Paired axial CT (left) and PSMA PET (right), 18F-PSMA tracer. PET matrix 200×200, 4.1 mm in-plane voxel size.
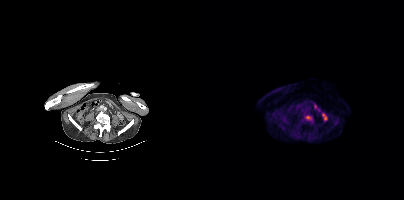
Coordinates are pixels of the whole 404×200 image, on the PET (right) panel. PSMA-avid tumor lesion bounding boxes:
| # | x0 | y0 | x1 | y1 |
|---|---|---|---|---|
| 1 | 305 | 115 | 312 | 120 |